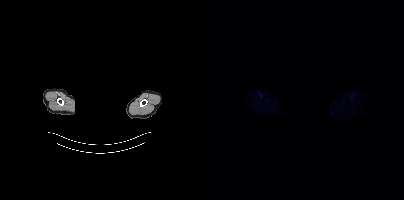
No tumor lesions annotated on this slice. A rectangle over the head was blacked out to remove identifiable facial features. Two-panel axial: CT | PSMA PET, 18F-PSMA tracer. PET matrix 200×200, 4.1 mm in-plane voxel size.